Technique: Two-panel axial: CT | PSMA PET, 18F tracer. slice 354 of 395. PET matrix 200×200, 4.1 mm in-plane voxel size.
Note: De-identified by setting a box covering the face to black before release.
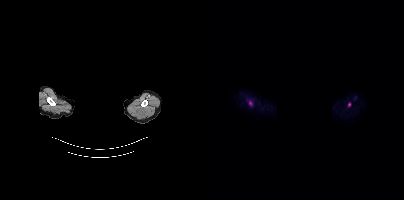
Findings: Coordinates are pixels of the whole 404×200 image, on the PET (right) panel. PSMA-avid tumor lesion bounding box (x1, y1, x2, y2): x1=248 y1=100 x2=252 y2=105. Small PSMA-avid focus (2 to 4 PET voxels across) near (center x, center y): (349, 104).